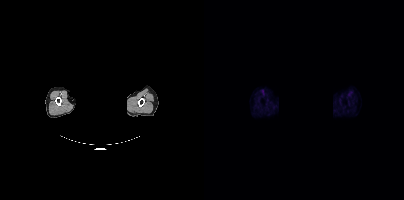
Technique: Left: CT. Right: PSMA PET, same axial level, 68Ga tracer. acquired on Siemens Biograph mCT Flow 20.
Note: Privacy masking over the head, with the pixels inside a rectangle set to black.
Findings: This slice has no annotated PSMA-avid lesion.